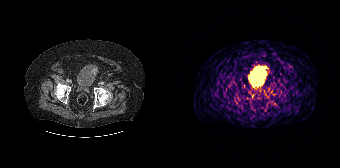
Coordinates are pixels of the whole 340×168 image, on the PET (right) panel. (showing 1 of 2 foci) PSMA-avid tumor lesion bounding box (x0,y0,x1,y1): [253,85,258,88].